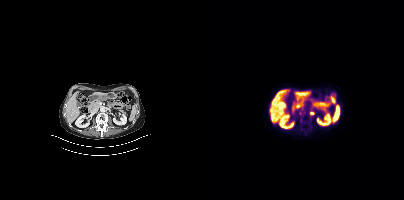
Two-panel axial: CT | PSMA PET, 18F-PSMA tracer. Slice 187 of 401. PET matrix 200×200, 4.1 mm in-plane voxel size. Coordinates are pixels of the whole 404×200 image, on the PET (right) panel. (showing 1 of 3 foci) PSMA-avid tumor lesion bounding box (x1, y1, x2, y2): x1=310 y1=112 x2=314 y2=114.